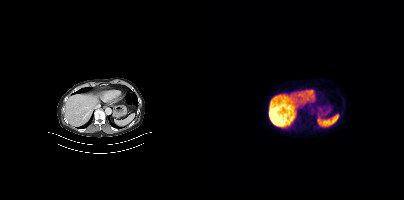
{"modality":"PSMA PET/CT","view":"axial","tracer":"18F","image_size":[404,200],"boxes_on":"pet_panel","coord_format":"x0,y0,x1,y1","psma_avid_lesions":false}